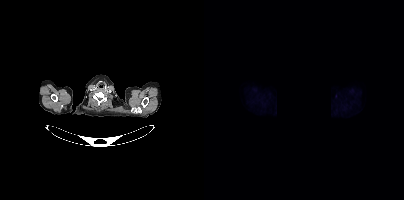
- privacy masking, with the pixels inside a rectangle set to black
- Left: CT. Right: PSMA PET, same axial level, [18F]PSMA-1007 tracer
- acquired on Siemens Biograph mCT Flow 20
- slice 370 of 421
- PET matrix 200×200, 4.1 mm in-plane voxel size
Findings: No PSMA-avid tumor lesions on this slice.